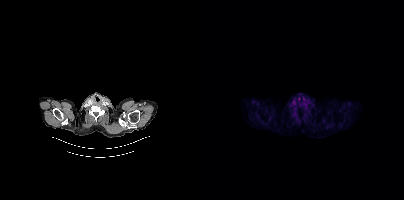
modality: PSMA PET/CT | tracer: 18F | view: axial | PET matrix: 200×200
Negative for PSMA-avid disease on this slice.